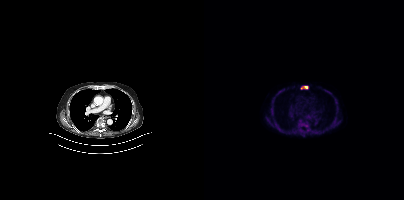
{"image_size":[404,200],"boxes_on":"pet_panel","coord_format":"x0,y0,x1,y1","partial":true,"lesion_bboxes":[[304,124,310,130]],"small_foci_centers":[[305,87]],"modality":"PSMA PET/CT","view":"axial","tracer":"[18F]PSMA-1007"}